- Left: CT. Right: PSMA PET, same axial level, 68Ga-PSMA tracer
- acquired on GE Discovery 690
- any black rectangle over the head is a privacy mask, not anatomy
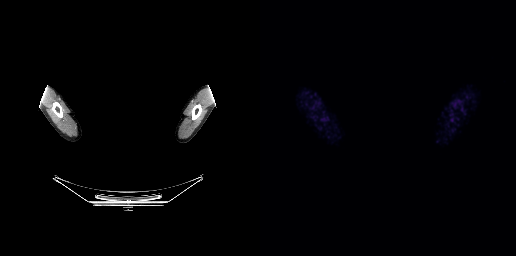
Findings: This slice has no annotated PSMA-avid lesion.